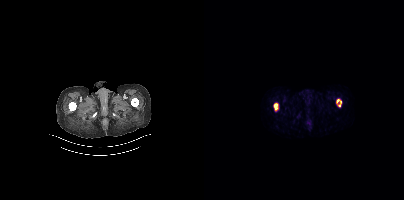
- Paired axial CT (left) and PSMA PET (right), [68Ga]Ga-PSMA-11 tracer
Findings: This slice has no annotated PSMA-avid lesion.